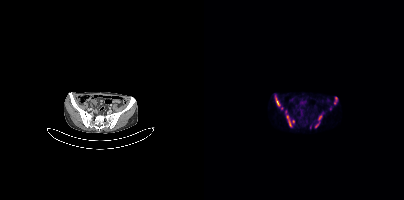
{"modality":"PSMA PET/CT","view":"axial","tracer":"68Ga","image_size":[404,200],"boxes_on":"pet_panel","coord_format":"x0,y0,x1,y1","partial":true,"lesion_bboxes":[[275,96,280,106],[334,97,337,104],[287,116,290,125],[319,115,322,119]],"small_foci_centers":[[286,112],[316,125]]}